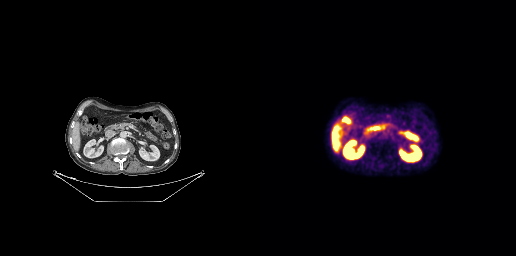
{"image_size":[516,256],"boxes_on":"pet_panel","coord_format":"x0,y0,x1,y1","psma_avid_lesions":false,"modality":"PSMA PET/CT","view":"axial","tracer":"18F-PSMA"}